modality: PSMA PET/CT | tracer: 18F-PSMA | view: axial | PET matrix: 256×256
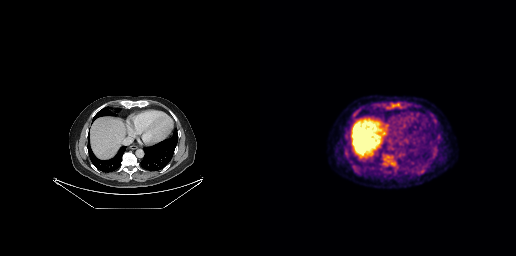
Coordinates are pixels of the whole 516×256 image, on the PET (right) panel. PSMA-avid tumor lesion bounding box (x1, y1, x2, y2): x1=391 y1=102 x2=399 y2=108.